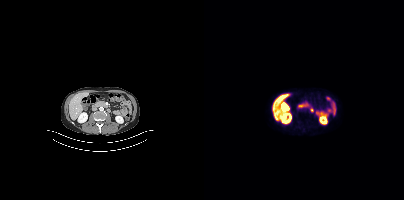
Negative for PSMA-avid disease on this slice.